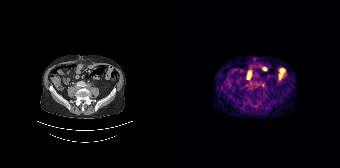
Findings: Only PSMA-avid lesion pieces thinner than 2 PET voxels on this slice (not listed).
Technique: Left: CT. Right: PSMA PET, same axial level, 68Ga-PSMA tracer. slice 61 of 165.